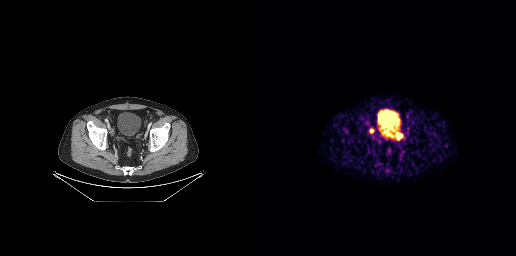
Two-panel axial: CT | PSMA PET, 68Ga tracer. Acquired on GE Discovery 690. Slice 71 of 263.
Coordinates are pixels of the whole 516×256 image, on the PET (right) panel. PSMA-avid tumor lesion bounding boxes:
| # | x0 | y0 | x1 | y1 |
|---|---|---|---|---|
| 1 | 396 | 133 | 402 | 139 |
| 2 | 370 | 129 | 373 | 133 |
Small PSMA-avid focus (2 to 4 PET voxels across) near (center x, center y): (393, 136).